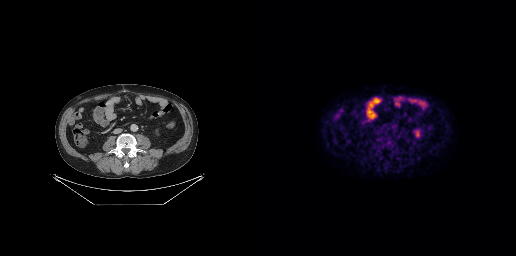
Negative for PSMA-avid disease on this slice.
modality: PSMA PET/CT | tracer: 18F-PSMA | view: axial